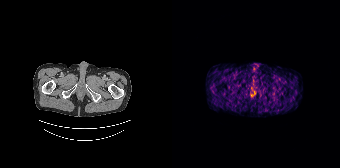
Findings: No tumor lesions annotated on this slice.
Technique: Left: CT. Right: PSMA PET, same axial level, 68Ga tracer. slice 32 of 195. PET matrix 168×168, 4.1 mm in-plane voxel size.